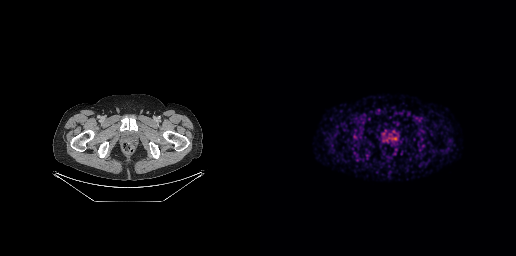
- Left: CT. Right: PSMA PET, same axial level, 68Ga-PSMA tracer
- acquired on GE Discovery 690
- slice position z = -915 mm
- PET matrix 256×256, 2.7 mm in-plane voxel size
Findings: Coordinates are pixels of the whole 516×256 image, on the PET (right) panel. PSMA-avid tumor lesion bounding box (x0,y0,x1,y1): [389,140,395,145].